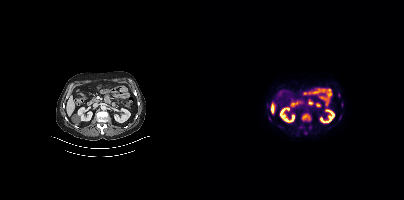
Paired axial CT (left) and PSMA PET (right), [18F]PSMA-1007 tracer. Coordinates are pixels of the whole 404×200 image, on the PET (right) panel. (showing 2 of 7 foci) PSMA-avid tumor lesion bounding box (x1, y1, x2, y2): x1=302 y1=114 x2=310 y2=120. Small PSMA-avid focus (2 to 4 PET voxels across) near (center x, center y): (281, 127).